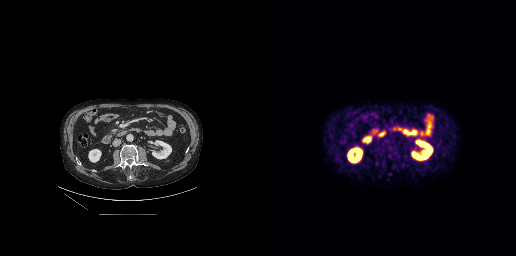
Two-panel axial: CT | PSMA PET, 18F tracer. Acquired on GE Discovery 690. PET matrix 256×256, 2.7 mm in-plane voxel size. No PSMA-avid tumor lesions on this slice.